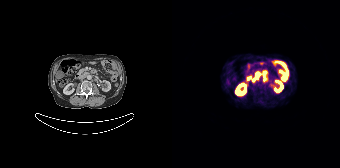
{"modality":"PSMA PET/CT","view":"axial","tracer":"68Ga","image_size":[340,168],"boxes_on":"pet_panel","coord_format":"x0,y0,x1,y1","lesion_bboxes":[[253,72,260,81],[263,77,265,81]]}